Paired axial CT (left) and PSMA PET (right), 18F-PSMA tracer. Slice position z = -611 mm.
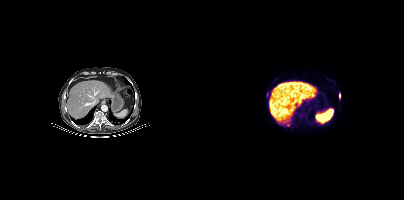
Coordinates are pixels of the whole 404×200 image, on the PET (right) panel. PSMA-avid tumor lesion bounding boxes (x0, y0)-(x1, y1): (339, 94)-(340, 98); (267, 92)-(268, 96). Small PSMA-avid focus (2 to 4 PET voxels across) near (center x, center y): (287, 124).